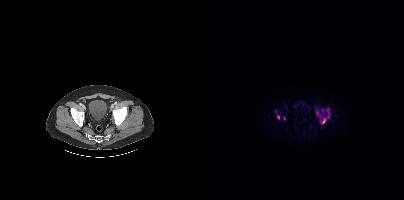
Coordinates are pixels of the whole 404×200 image, on the PET (right) panel. (showing 5 of 6 foci) PSMA-avid tumor lesion bounding boxes (x0, y0)-(x1, y1): (321, 109)-(329, 123); (316, 109)-(321, 115). Small PSMA-avid foci (2 to 4 PET voxels across) near (center x, center y): (278, 116); (321, 111); (284, 118).